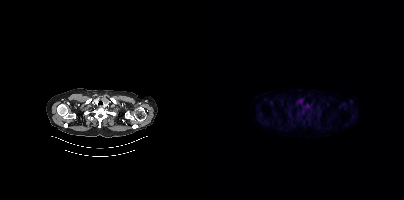
No PSMA-avid tumor lesions on this slice. Left: CT. Right: PSMA PET, same axial level, 18F-PSMA tracer. Acquired on Siemens Biograph mCT Flow 20. Slice position z = -325 mm.